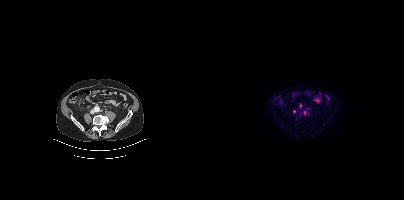
Left: CT. Right: PSMA PET, same axial level, 18F tracer. PET matrix 200×200, 4.1 mm in-plane voxel size. Coordinates are pixels of the whole 404×200 image, on the PET (right) panel. Small PSMA-avid foci (2 to 4 PET voxels across) near (center x, center y): (303, 112) / (294, 111).